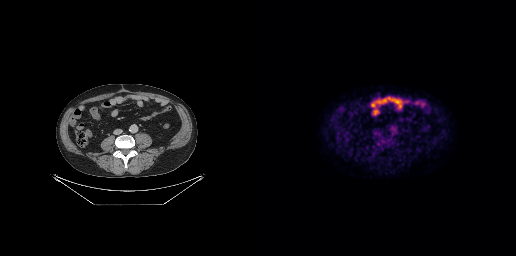
Paired axial CT (left) and PSMA PET (right), 18F tracer. Slice position z = -564 mm. PET matrix 256×256, 2.7 mm in-plane voxel size. Negative for PSMA-avid disease on this slice.